Paired axial CT (left) and PSMA PET (right), 68Ga-PSMA tracer. Acquired on Siemens Biograph 64-4R TruePoint. Slice position z = -1458 mm. PET matrix 168×168, 4.1 mm in-plane voxel size.
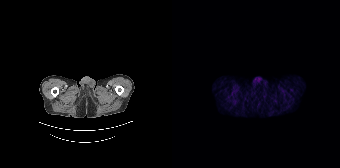
No tumor lesions annotated on this slice.